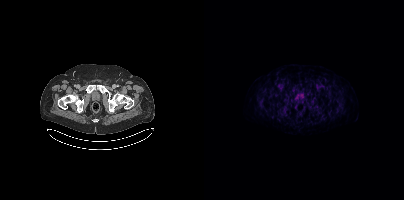
Two-panel axial: CT | PSMA PET, 18F tracer. PET matrix 200×200, 4.1 mm in-plane voxel size. No tumor lesions annotated on this slice.